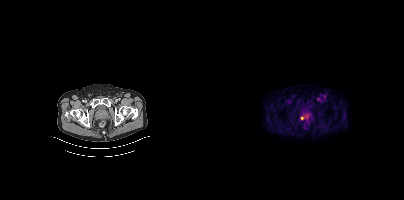
Coordinates are pixels of the whole 404×200 image, on the PET (right) panel. Small PSMA-avid focus (2 to 4 PET voxels across) near (center x, center y): (302, 118).